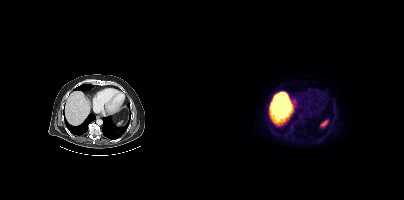
{"modality":"PSMA PET/CT","view":"axial","tracer":"18F","image_size":[404,200],"boxes_on":"pet_panel","coord_format":"x0,y0,x1,y1","psma_avid_lesions":false}